Paired axial CT (left) and PSMA PET (right), [18F]PSMA-1007 tracer. PET matrix 200×200, 4.1 mm in-plane voxel size.
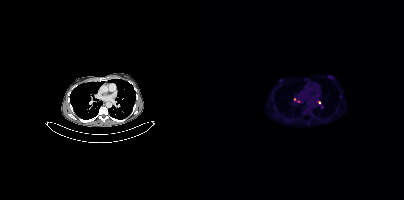
Coordinates are pixels of the whole 404×200 image, on the PET (right) panel. (showing 4 of 5 foci) Small PSMA-avid foci (2 to 4 PET voxels across) near (center x, center y): (340, 96) (294, 99) (319, 102) (298, 101).